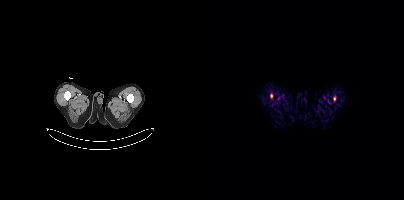
Coordinates are pixels of the whole 404×200 image, on the PET (right) panel. Small PSMA-avid foci (2 to 4 PET voxels across) near (center x, center y): (271, 96); (334, 98).